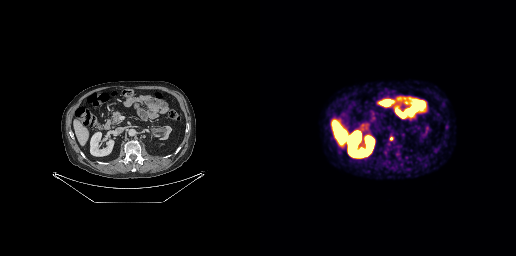
Coordinates are pixels of the whole 516×256 image, on the PET (right) panel. Small PSMA-avid focus (2 to 4 PET voxels across) near (center x, center y): (391, 138).
modality: PSMA PET/CT | tracer: 18F-PSMA | view: axial | PET matrix: 256×256